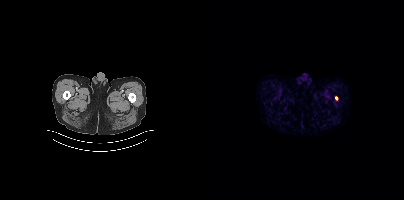
{"modality":"PSMA PET/CT","view":"axial","tracer":"[68Ga]Ga-PSMA-11","image_size":[404,200],"boxes_on":"pet_panel","coord_format":"x0,y0,x1,y1","lesion_bboxes":[],"small_foci_centers":[[336,98]]}